modality: PSMA PET/CT | tracer: 18F-PSMA | view: axial | redaction: facial region redacted
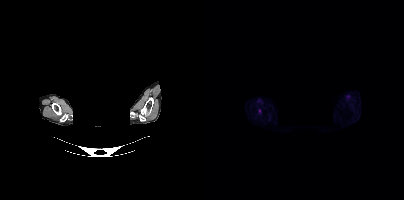
Coordinates are pixels of the whole 404×200 image, on the PET (right) panel. Small PSMA-avid focus (2 to 4 PET voxels across) near (center x, center y): (259, 110).